Left: CT. Right: PSMA PET, same axial level, [18F]PSMA-1007 tracer. PET matrix 200×200, 4.1 mm in-plane voxel size.
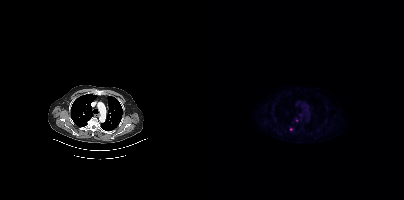
Coordinates are pixels of the whole 404×200 image, on the PET (right) panel. Small PSMA-avid foci (2 to 4 PET voxels across) near (center x, center y): (291, 129), (296, 120).